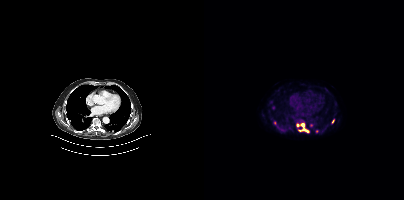
Findings: Coordinates are pixels of the whole 404×200 image, on the PET (right) panel. (showing 3 of 5 foci) PSMA-avid tumor lesion bounding box (x1, y1, x2, y2): x1=297 y1=123 x2=308 y2=132. Small PSMA-avid foci (2 to 4 PET voxels across) near (center x, center y): (333, 121) / (311, 125).
Technique: Two-panel axial: CT | PSMA PET, 18F tracer.